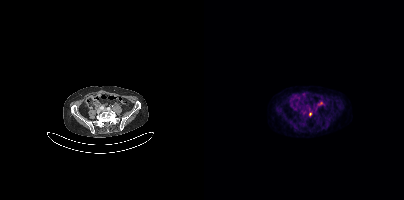
Two-panel axial: CT | PSMA PET, 18F tracer. Slice position z = -1406 mm. PET matrix 200×200, 4.1 mm in-plane voxel size. Coordinates are pixels of the whole 404×200 image, on the PET (right) panel. Small PSMA-avid focus (2 to 4 PET voxels across) near (center x, center y): (310, 113).